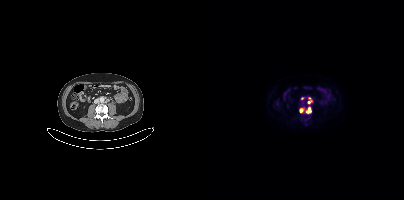
Coordinates are pixels of the whole 404×200 image, on the PET (right) panel. PSMA-avid tumor lesion bounding boxes (x0,y0,x1,y1): [306,107,311,113] [300,108,303,112] [309,97,312,101]. Small PSMA-avid foci (2 to 4 PET voxels across) near (center x, center y): (302, 98) (308, 102).